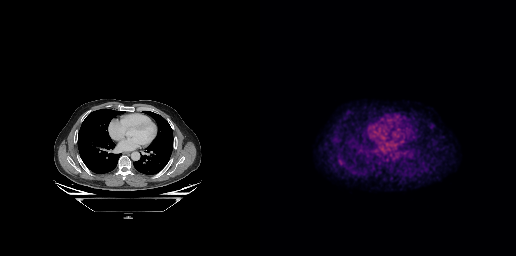
- Left: CT. Right: PSMA PET, same axial level, 18F tracer
- PET matrix 256×256, 2.7 mm in-plane voxel size
Findings: Coordinates are pixels of the whole 516×256 image, on the PET (right) panel. Small PSMA-avid focus (2 to 4 PET voxels across) near (center x, center y): (339, 160).